The face region was removed for patient privacy by blanking a rectangle over the head.
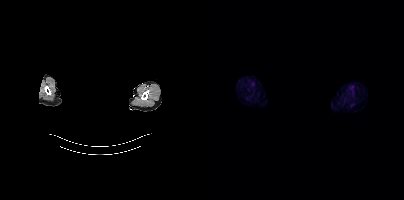
This slice has no annotated PSMA-avid lesion.